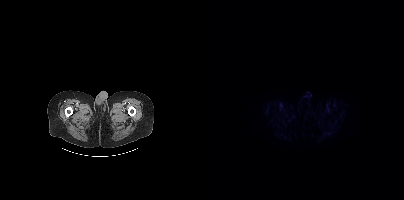
This slice has no annotated PSMA-avid lesion.